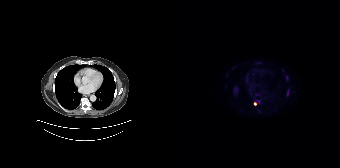
{"image_size":[340,168],"boxes_on":"pet_panel","coord_format":"x0,y0,x1,y1","partial":true,"lesion_bboxes":[[253,100,259,105],[286,90,289,95]],"small_foci_centers":[[286,77]],"modality":"PSMA PET/CT","view":"axial","tracer":"[18F]PSMA-1007"}